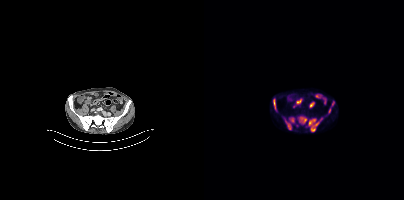
Findings: Coordinates are pixels of the whole 404×200 image, on the PET (right) panel. PSMA-avid tumor lesion bounding boxes (x0,y0,x1,y1): [308,118,322,131], [299,116,306,123], [273,98,277,111], [285,119,291,129], [290,118,294,122], [329,108,330,112]. Small PSMA-avid focus (2 to 4 PET voxels across) near (center x, center y): (333, 103).
Technique: Left: CT. Right: PSMA PET, same axial level, 18F-PSMA tracer. slice 113 of 375.